Technique: Left: CT. Right: PSMA PET, same axial level, 18F-PSMA tracer. slice 14 of 165. PET matrix 168×168, 4.1 mm in-plane voxel size.
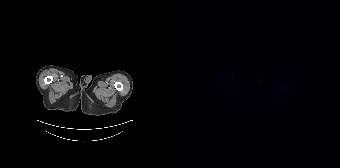
Findings: This slice has no annotated PSMA-avid lesion.